A rectangle over the head was blacked out to remove identifiable facial features. Paired axial CT (left) and PSMA PET (right), [18F]PSMA-1007 tracer. Acquired on Siemens Biograph mCT Flow 20. PET matrix 200×200, 4.1 mm in-plane voxel size.
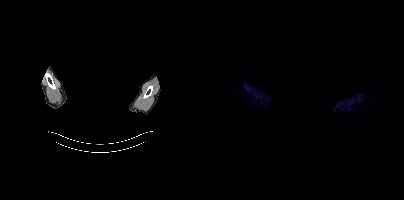
This slice has no annotated PSMA-avid lesion.